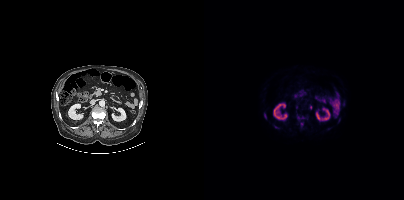
{"modality":"PSMA PET/CT","view":"axial","tracer":"18F-PSMA","image_size":[404,200],"boxes_on":"pet_panel","coord_format":"x0,y0,x1,y1","lesion_bboxes":[[264,113,266,118]],"small_foci_centers":[[302,124],[298,117],[302,117]]}